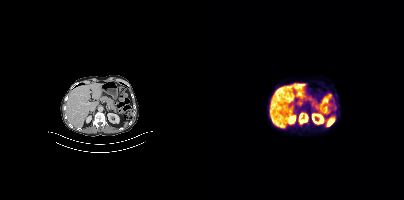
{"modality":"PSMA PET/CT","view":"axial","tracer":"18F","image_size":[404,200],"boxes_on":"pet_panel","coord_format":"x0,y0,x1,y1","lesion_bboxes":[[299,113,308,123]]}